modality: PSMA PET/CT | tracer: [18F]PSMA-1007 | view: axial
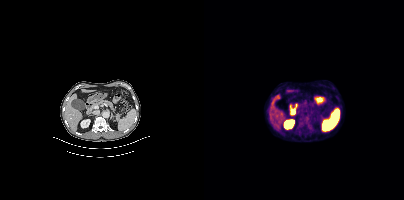
Coordinates are pixels of the whole 404×200 image, on the PET (right) panel. PSMA-avid tumor lesion bounding box (x0,y0,x1,y1): [299,118,312,129].